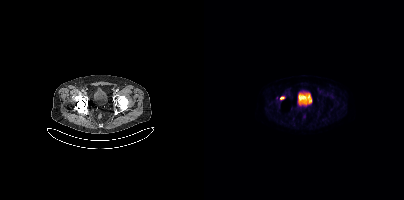
{"modality":"PSMA PET/CT","view":"axial","tracer":"[18F]PSMA-1007","image_size":[404,200],"boxes_on":"pet_panel","coord_format":"x0,y0,x1,y1","lesion_bboxes":[],"small_foci_centers":[[282,97]]}